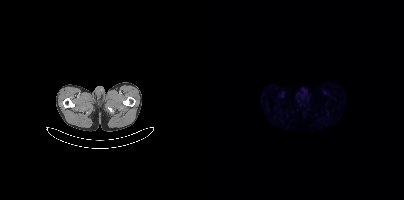
{"image_size":[404,200],"boxes_on":"pet_panel","coord_format":"x0,y0,x1,y1","psma_avid_lesions":false,"modality":"PSMA PET/CT","view":"axial","tracer":"68Ga"}